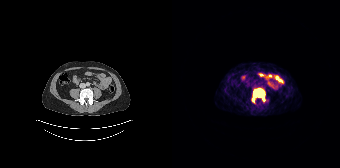
Coordinates are pixels of the whole 340×168 image, on the PET (right) panel. PSMA-avid tumor lesion bounding box (x0,y0,x1,y1): [252,88,264,101].